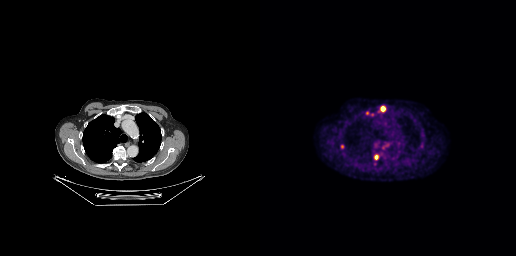
Paired axial CT (left) and PSMA PET (right), 18F tracer. PET matrix 256×256, 2.7 mm in-plane voxel size. Coordinates are pixels of the whole 516×256 image, on the PET (right) panel. PSMA-avid tumor lesion bounding boxes (x1, y1, x2, y2): x1=380 y1=106 x2=385 y2=111; x1=340 y1=144 x2=344 y2=149; x1=375 y1=155 x2=378 y2=159. Small PSMA-avid focus (2 to 4 PET voxels across) near (center x, center y): (367, 113).